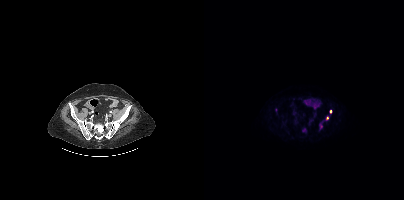
- Paired axial CT (left) and PSMA PET (right), 18F-PSMA tracer
- acquired on Siemens Biograph mCT Flow 20
Findings: Coordinates are pixels of the whole 404×200 image, on the PET (right) panel. PSMA-avid tumor lesion bounding box (x1, y1, x2, y2): x1=326 y1=116 x2=328 y2=120. Small PSMA-avid focus (2 to 4 PET voxels across) near (center x, center y): (330, 111).